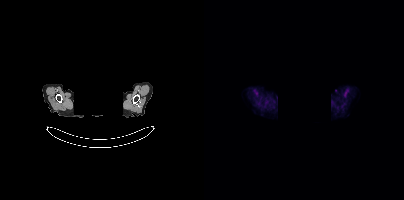
Technique: Paired axial CT (left) and PSMA PET (right), 18F tracer. slice 360 of 401.
Note: The face region was removed for patient privacy by blanking a rectangle over the head.
Findings: Negative for PSMA-avid disease on this slice.